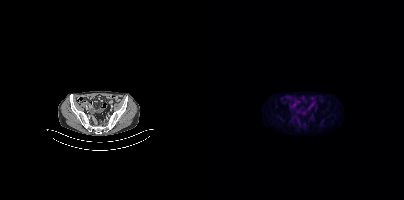
{"modality":"PSMA PET/CT","view":"axial","tracer":"[18F]PSMA-1007","image_size":[404,200],"boxes_on":"pet_panel","coord_format":"x0,y0,x1,y1","psma_avid_lesions":false}